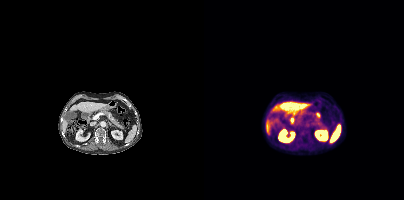
Findings: Negative for PSMA-avid disease on this slice.
Technique: Two-panel axial: CT | PSMA PET, 18F tracer. acquired on Siemens Biograph mCT Flow 20. PET matrix 200×200, 4.1 mm in-plane voxel size.